Technique: Left: CT. Right: PSMA PET, same axial level, [18F]PSMA-1007 tracer.
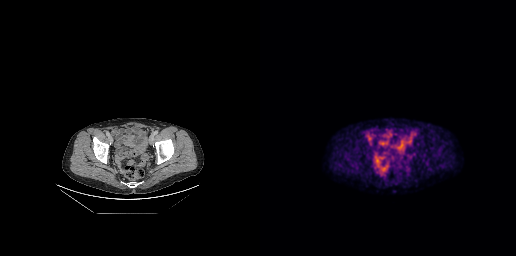
Findings: No tumor lesions annotated on this slice.